Paired axial CT (left) and PSMA PET (right), [18F]PSMA-1007 tracer. Acquired on Siemens Biograph mCT Flow 20. Slice position z = 164 mm.
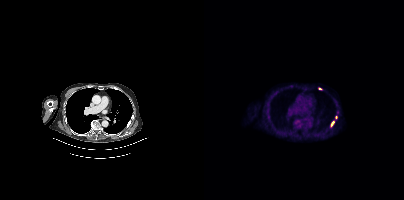
Coordinates are pixels of the whole 404×200 image, on the PET (right) panel. PSMA-avid tumor lesion bounding boxes:
| # | x0 | y0 | x1 | y1 |
|---|---|---|---|---|
| 1 | 330 | 120 | 334 | 127 |
| 2 | 318 | 88 | 322 | 89 |
Small PSMA-avid focus (2 to 4 PET voxels across) near (center x, center y): (336, 117).